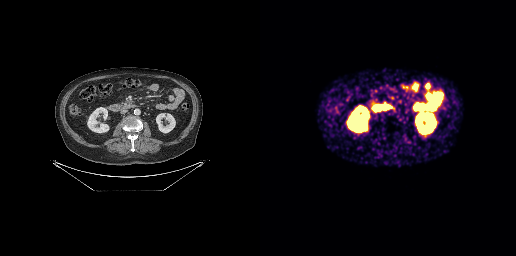
Negative for PSMA-avid disease on this slice.